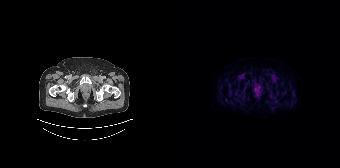
This slice has no annotated PSMA-avid lesion.